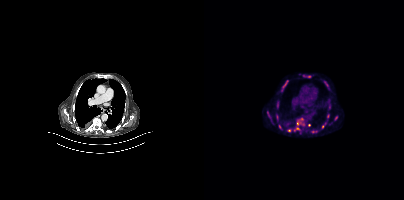
Left: CT. Right: PSMA PET, same axial level, 18F-PSMA tracer. Acquired on Siemens Biograph mCT Flow 20.
Coordinates are pixels of the whole 404×200 image, on the PET (right) panel. PSMA-avid tumor lesion bounding boxes (partial; 4 more foci not listed):
| # | x0 | y0 | x1 | y1 |
|---|---|---|---|---|
| 1 | 294 | 118 | 304 | 131 |
| 2 | 267 | 111 | 271 | 121 |
| 3 | 282 | 80 | 288 | 88 |
| 4 | 276 | 102 | 279 | 108 |
| 5 | 335 | 116 | 337 | 120 |
Small PSMA-avid foci (2 to 4 PET voxels across) near (center x, center y): (328, 115); (289, 130); (309, 125); (309, 76); (322, 126); (313, 131); (326, 84); (325, 122).